De-identified by setting a box covering the face to black before release. Left: CT. Right: PSMA PET, same axial level, 18F tracer.
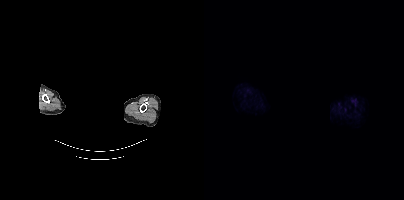
Negative for PSMA-avid disease on this slice.